Technique: Paired axial CT (left) and PSMA PET (right), [18F]PSMA-1007 tracer. slice position z = -382 mm.
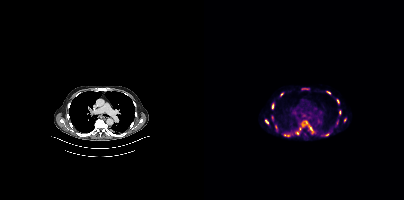
Findings: Coordinates are pixels of the whole 404×200 image, on the PET (right) panel. (showing 11 of 13 foci) PSMA-avid tumor lesion bounding boxes (x1, y1, x2, y2): x1=295 y1=120 x2=314 y2=134 / x1=301 y1=88 x2=309 y2=90 / x1=336 y1=99 x2=339 y2=103 / x1=272 y1=103 x2=274 y2=108 / x1=339 y1=110 x2=341 y2=114 / x1=265 y1=119 x2=268 y2=124 / x1=326 y1=91 x2=330 y2=94 / x1=284 y1=134 x2=289 y2=136. Small PSMA-avid foci (2 to 4 PET voxels across) near (center x, center y): (281, 94) / (275, 127) / (327, 134).